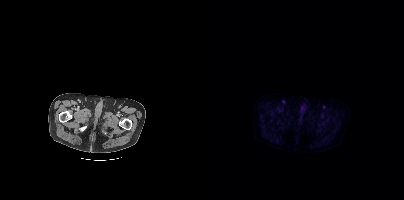
{"modality":"PSMA PET/CT","view":"axial","tracer":"18F","image_size":[404,200],"boxes_on":"pet_panel","coord_format":"x0,y0,x1,y1","psma_avid_lesions":false}